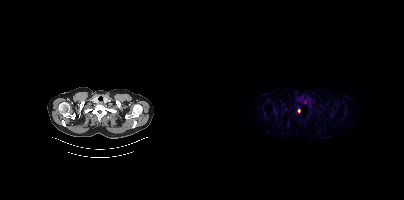
Coordinates are pixels of the whole 404×200 image, on the PET (right) panel. Small PSMA-avid focus (2 to 4 PET voxels across) near (center x, center y): (299, 110).